Left: CT. Right: PSMA PET, same axial level, [18F]PSMA-1007 tracer. Acquired on Siemens Biograph mCT Flow 20. PET matrix 200×200, 4.1 mm in-plane voxel size.
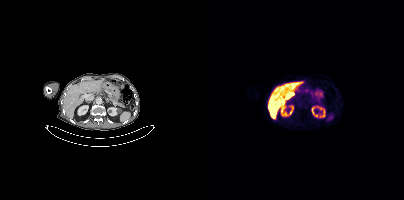
Negative for PSMA-avid disease on this slice.